modality: PSMA PET/CT | tracer: 18F-PSMA | view: axial
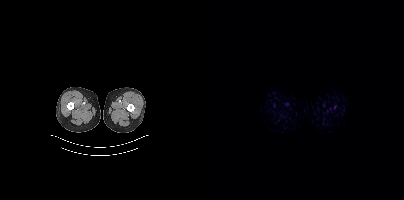
No PSMA-avid tumor lesions on this slice.